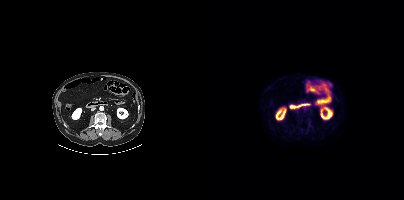
No PSMA-avid tumor lesions on this slice.